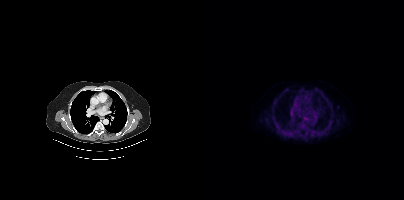
Only PSMA-avid lesion pieces thinner than 2 PET voxels on this slice (not listed).